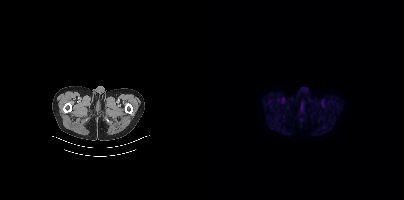
{"modality":"PSMA PET/CT","view":"axial","tracer":"18F","image_size":[404,200],"boxes_on":"pet_panel","coord_format":"x0,y0,x1,y1","psma_avid_lesions":false}